Left: CT. Right: PSMA PET, same axial level, 68Ga-PSMA tracer. Slice 78 of 263.
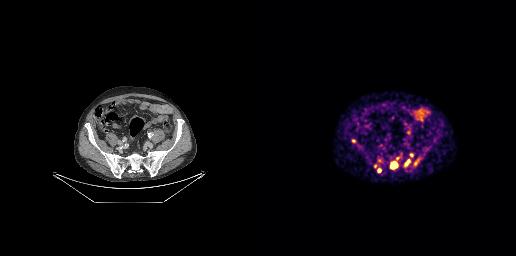
Coordinates are pixels of the whole 516×256 image, on the PET (right) panel. PSMA-avid tumor lesion bounding boxes (partial; 2 more foci not listed):
| # | x0 | y0 | x1 | y1 |
|---|---|---|---|---|
| 1 | 390 | 161 | 397 | 168 |
| 2 | 405 | 160 | 409 | 165 |
| 3 | 351 | 139 | 356 | 142 |
| 4 | 377 | 168 | 381 | 172 |
| 5 | 416 | 158 | 419 | 162 |
Small PSMA-avid focus (2 to 4 PET voxels across) near (center x, center y): (411, 154).